Technique: Two-panel axial: CT | PSMA PET, 68Ga tracer. slice 23 of 263.
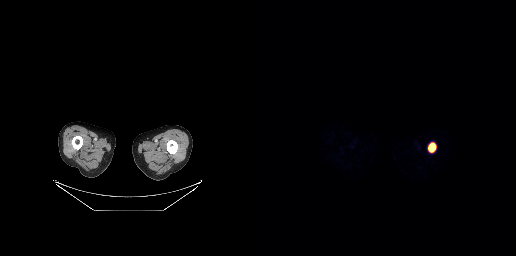
Findings: Coordinates are pixels of the whole 516×256 image, on the PET (right) panel. PSMA-avid tumor lesion bounding box (x1, y1, x2, y2): x1=429 y1=143 x2=435 y2=151.